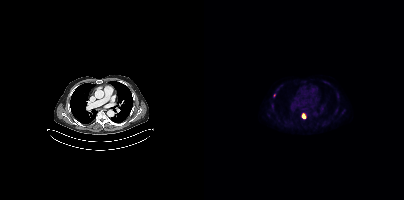
Coordinates are pixels of the whole 404×200 image, on the PET (right) panel. (showing 1 of 2 foci) PSMA-avid tumor lesion bounding box (x1, y1, x2, y2): x1=302 y1=113 x2=305 y2=118. Two-panel axial: CT | PSMA PET, 18F tracer. Acquired on Siemens Biograph mCT Flow 20. Slice position z = -1035 mm.